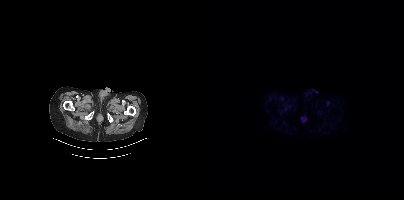
Two-panel axial: CT | PSMA PET, 18F tracer. Slice position z = -994 mm. PET matrix 200×200, 4.1 mm in-plane voxel size. No PSMA-avid tumor lesions on this slice.